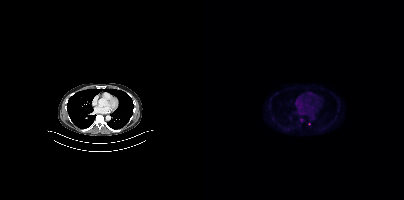
Only PSMA-avid lesion pieces thinner than 2 PET voxels on this slice (not listed).